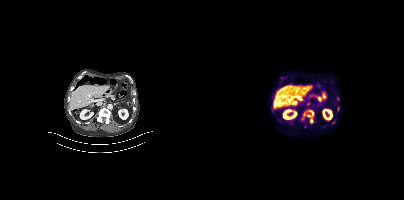
Paired axial CT (left) and PSMA PET (right), 18F tracer. Acquired on Siemens Biograph mCT Flow 20. Coordinates are pixels of the whole 404×200 image, on the PET (right) panel. (showing 4 of 5 foci) PSMA-avid tumor lesion bounding boxes (x1, y1, x2, y2): x1=302 y1=110 x2=314 y2=123 | x1=306 y1=102 x2=310 y2=105. Small PSMA-avid foci (2 to 4 PET voxels across) near (center x, center y): (280, 122) | (333, 122).